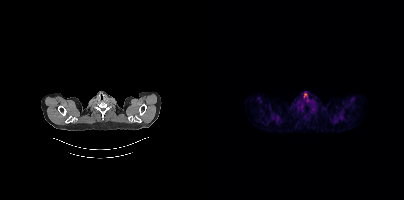
Two-panel axial: CT | PSMA PET, 68Ga tracer. Acquired on Siemens Biograph mCT Flow 20. Slice position z = -461 mm. No PSMA-avid tumor lesions on this slice.